modality: PSMA PET/CT | tracer: 68Ga | view: axial
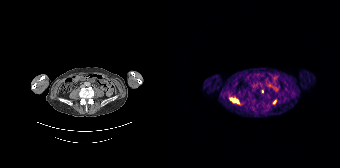
Coordinates are pixels of the whole 340×168 image, on the PET (right) panel. PSMA-avid tumor lesion bounding box (x0, y0)-(x1, y1): (230, 98)-(238, 103). Small PSMA-avid foci (2 to 4 PET voxels across) near (center x, center y): (262, 91) | (274, 102).